Two-panel axial: CT | PSMA PET, [18F]PSMA-1007 tracer. PET matrix 200×200, 4.1 mm in-plane voxel size.
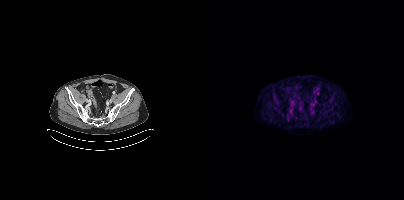
Only PSMA-avid lesion pieces thinner than 2 PET voxels on this slice (not listed).